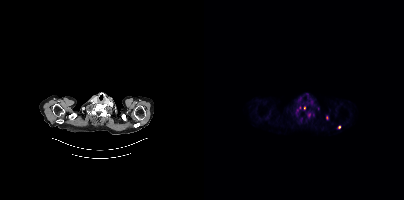
Coordinates are pixels of the whole 404×200 image, on the PET (right) panel. (showing 3 of 5 foci) Small PSMA-avid foci (2 to 4 PET voxels across) near (center x, center y): (304, 107) / (339, 127) / (326, 117).